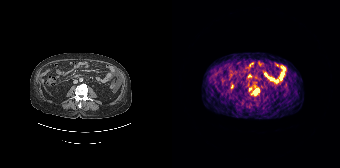
modality: PSMA PET/CT | tracer: 68Ga | view: axial
Coordinates are pixels of the whole 340×168 image, on the PET (right) panel. PSMA-avid tumor lesion bounding box (x1, y1, x2, y2): x1=253 y1=88 x2=259 y2=95.